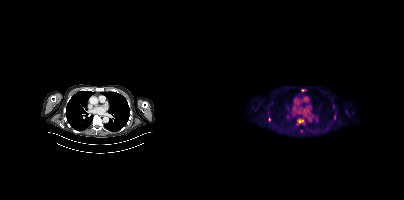
Coordinates are pixels of the whole 404×200 image, on the PET (right) panel. PSMA-avid tumor lesion bounding box (x1, y1, x2, y2): x1=299 y1=120 x2=303 y2=122. Small PSMA-avid foci (2 to 4 PET voxels across) near (center x, center y): (303, 90) / (269, 119).